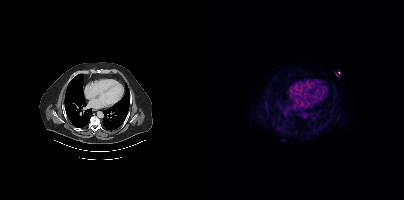
{"modality":"PSMA PET/CT","view":"axial","tracer":"[18F]PSMA-1007","image_size":[404,200],"boxes_on":"pet_panel","coord_format":"x0,y0,x1,y1","psma_avid_lesions":false}